Technique: Left: CT. Right: PSMA PET, same axial level, 68Ga-PSMA tracer. acquired on Siemens Biograph 64-4R TruePoint. slice position z = -1090 mm.
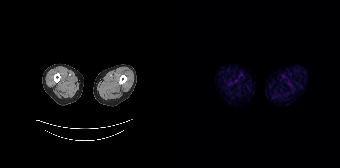
Findings: This slice has no annotated PSMA-avid lesion.